modality: PSMA PET/CT | tracer: 18F-PSMA | view: axial
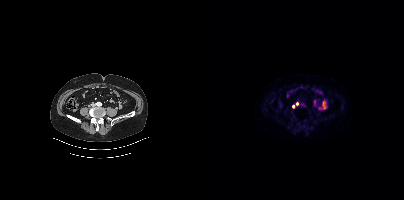
Coordinates are pixels of the whole 404×200 image, on the PET (right) panel. Small PSMA-avid foci (2 to 4 PET voxels across) near (center x, center y): (293, 106) / (296, 103).